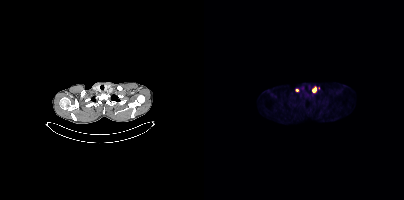
Coordinates are pixels of the whole 404×200 image, on the PET (right) panel. PSMA-avid tumor lesion bounding boxes:
| # | x0 | y0 | x1 | y1 |
|---|---|---|---|---|
| 1 | 312 | 87 | 316 | 92 |
Small PSMA-avid focus (2 to 4 PET voxels across) near (center x, center y): (297, 90).
Two-panel axial: CT | PSMA PET, [18F]PSMA-1007 tracer. PET matrix 200×200, 4.1 mm in-plane voxel size.